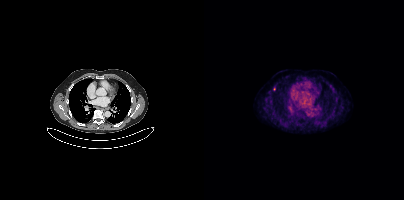
Technique: Left: CT. Right: PSMA PET, same axial level, [18F]PSMA-1007 tracer. slice 278 of 417.
Findings: Coordinates are pixels of the whole 404×200 image, on the PET (right) panel. Small PSMA-avid focus (2 to 4 PET voxels across) near (center x, center y): (274, 88).